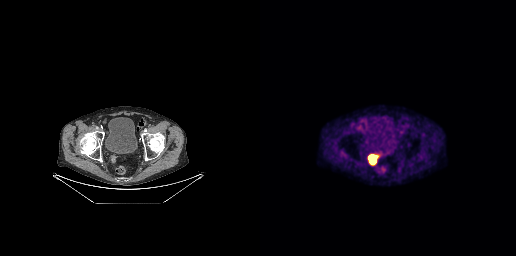
Coordinates are pixels of the whole 516×256 image, on the PET (right) panel. PSMA-avid tumor lesion bounding box (x1, y1, x2, y2): x1=368 y1=154 x2=378 y2=165. Two-panel axial: CT | PSMA PET, [18F]PSMA-1007 tracer. Slice 61 of 263.